- Two-panel axial: CT | PSMA PET, 18F-PSMA tracer
- slice position z = -1146 mm
- PET matrix 200×200, 4.1 mm in-plane voxel size
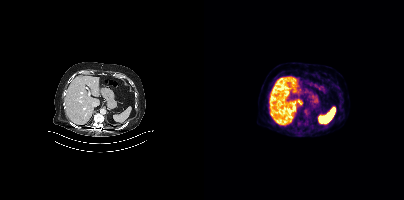
Findings: Only PSMA-avid lesion pieces thinner than 2 PET voxels on this slice (not listed).